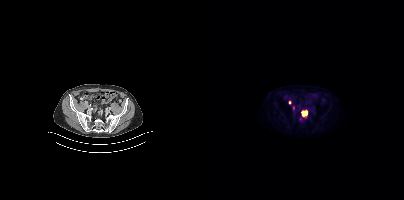
- Paired axial CT (left) and PSMA PET (right), 18F-PSMA tracer
- slice 100 of 411
Findings: Coordinates are pixels of the whole 404×200 image, on the PET (right) panel. (showing 2 of 3 foci) PSMA-avid tumor lesion bounding boxes (x1, y1, x2, y2): x1=301 y1=110 x2=307 y2=116 / x1=288 y1=100 x2=290 y2=104.